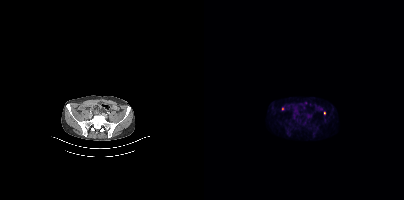
{"modality":"PSMA PET/CT","view":"axial","tracer":"18F","image_size":[404,200],"boxes_on":"pet_panel","coord_format":"x0,y0,x1,y1","lesion_bboxes":[],"small_foci_centers":[[324,113]]}